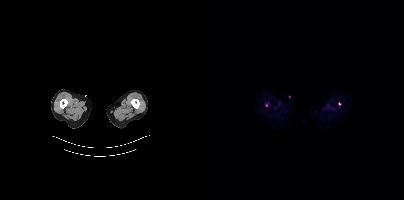
Findings: Coordinates are pixels of the whole 404×200 image, on the PET (right) panel. Small PSMA-avid foci (2 to 4 PET voxels across) near (center x, center y): (339, 103) | (266, 105).
Technique: Two-panel axial: CT | PSMA PET, 18F tracer. acquired on Siemens Biograph mCT Flow 20. PET matrix 200×200, 4.1 mm in-plane voxel size.